- Left: CT. Right: PSMA PET, same axial level, 18F-PSMA tracer
- acquired on Siemens Biograph mCT Flow 20
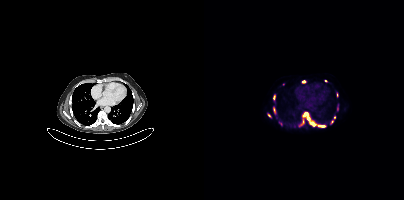
Findings: Coordinates are pixels of the whole 404×200 image, on the PET (right) panel. (showing 15 of 17 foci) PSMA-avid tumor lesion bounding boxes (x0, y0)-(x1, y1): (302, 112)-(309, 120) / (310, 122)-(315, 125) / (299, 120)-(304, 126) / (319, 125)-(325, 127) / (279, 121)-(282, 125) / (273, 95)-(275, 99). Small PSMA-avid foci (2 to 4 PET voxels across) near (center x, center y): (337, 108) / (269, 115) / (337, 94) / (334, 117) / (304, 81) / (332, 122) / (325, 80) / (294, 126) / (283, 84).